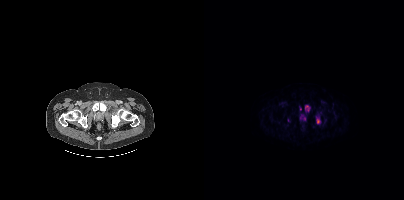
Findings: Coordinates are pixels of the whole 404×200 image, on the PET (right) panel. (showing 3 of 5 foci) PSMA-avid tumor lesion bounding boxes (x1, y1, x2, y2): x1=301 y1=115 x2=305 y2=119; x1=305 y1=105 x2=308 y2=110; x1=317 y1=119 x2=319 y2=123.
- Left: CT. Right: PSMA PET, same axial level, 18F tracer
- PET matrix 200×200, 4.1 mm in-plane voxel size